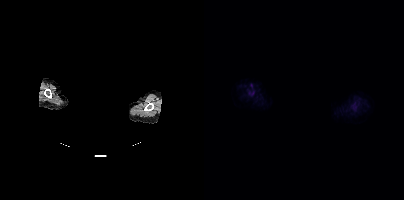
- Paired axial CT (left) and PSMA PET (right), [18F]PSMA-1007 tracer
- slice 432 of 462
- PET matrix 200×200, 4.1 mm in-plane voxel size
- an anonymization step blacked out a rectangle over the head in this scan
Findings: No PSMA-avid tumor lesions on this slice.